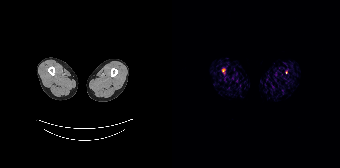
{"modality":"PSMA PET/CT","view":"axial","tracer":"68Ga-PSMA","image_size":[340,168],"boxes_on":"pet_panel","coord_format":"x0,y0,x1,y1","partial":true,"lesion_bboxes":[],"small_foci_centers":[[223,70]]}